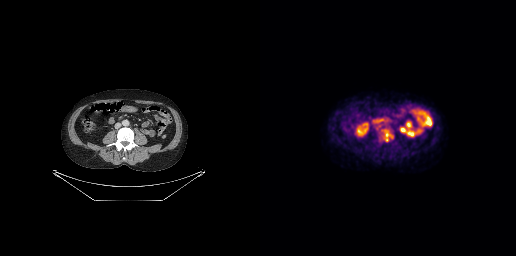
Left: CT. Right: PSMA PET, same axial level, 18F-PSMA tracer. Coordinates are pixels of the whole 516×256 image, on the PET (right) panel. (showing 1 of 2 foci) Small PSMA-avid focus (2 to 4 PET voxels across) near (center x, center y): (386, 134).